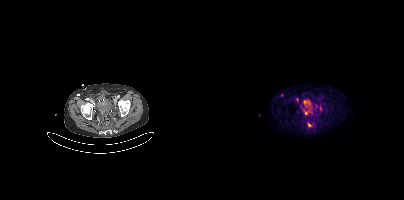
Coordinates are pixels of the whole 404×200 image, on the PET (right) panel. PSMA-avid tumor lesion bounding boxes (x1, y1, x2, y2): x1=303 y1=109 x2=310 y2=114 | x1=307 y1=122 x2=312 y2=127 | x1=320 y1=106 x2=321 y2=110. Small PSMA-avid foci (2 to 4 PET voxels across) near (center x, center y): (297, 99) | (282, 95). Two-panel axial: CT | PSMA PET, 18F tracer. Slice 94 of 425. PET matrix 200×200, 4.1 mm in-plane voxel size.